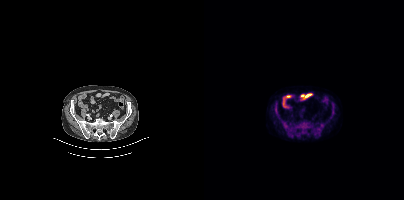
modality: PSMA PET/CT | tracer: 18F | view: axial | PET matrix: 200×200
Coordinates are pixels of the whole 404×200 image, on the PET (right) panel. (showing 4 of 5 foci) PSMA-avid tumor lesion bounding boxes (x0, y0)-(x1, y1): (332, 104)-(334, 113) | (275, 103)-(277, 114). Small PSMA-avid foci (2 to 4 PET voxels across) near (center x, center y): (303, 132) | (284, 122).